Face de-identified by blanking a block of the head. Two-panel axial: CT | PSMA PET, [18F]PSMA-1007 tracer.
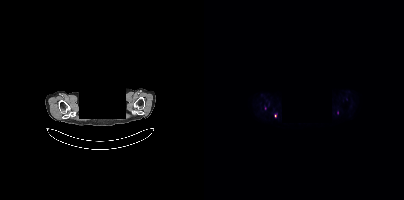
Coordinates are pixels of the whole 404×200 image, on the PET (right) panel. Small PSMA-avid foci (2 to 4 PET voxels across) near (center x, center y): (337, 112) | (275, 115) | (265, 108).